Paired axial CT (left) and PSMA PET (right), 18F-PSMA tracer. PET matrix 200×200, 4.1 mm in-plane voxel size.
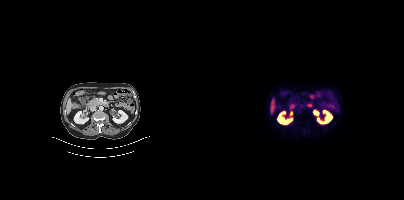
No tumor lesions annotated on this slice.